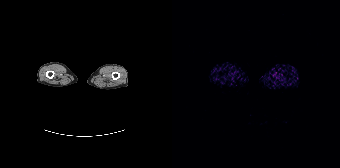
{"modality":"PSMA PET/CT","view":"axial","tracer":"[68Ga]Ga-PSMA-11","image_size":[340,168],"boxes_on":"pet_panel","coord_format":"x0,y0,x1,y1","psma_avid_lesions":false}